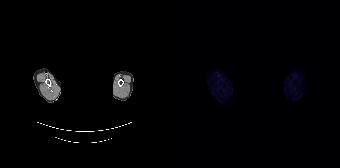
- a rectangle over the head was blacked out to remove identifiable facial features
- Paired axial CT (left) and PSMA PET (right), [68Ga]Ga-PSMA-11 tracer
- acquired on Siemens Biograph 64-4R TruePoint
- slice position z = -682 mm
Findings: No PSMA-avid tumor lesions on this slice.